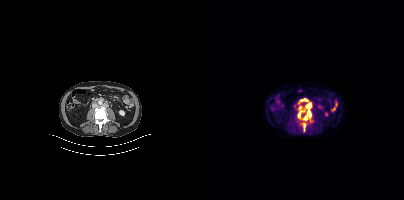
modality: PSMA PET/CT | tracer: 18F | view: axial
Coordinates are pixels of the whole 404×200 image, on the PET (right) panel. (showing 5 of 6 foci) PSMA-avid tumor lesion bounding boxes (x0,y0,x1,y1): [302,110,311,120]; [298,110,304,118]; [306,103,311,108]; [303,123,305,131]. Small PSMA-avid focus (2 to 4 PET voxels across) near (center x, center y): (305, 99).